Paired axial CT (left) and PSMA PET (right), [18F]PSMA-1007 tracer.
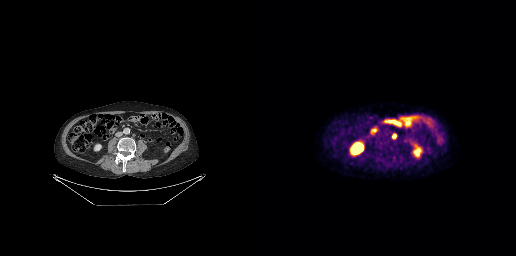
Coordinates are pixels of the whole 516×256 image, on the PET (right) panel. PSMA-avid tumor lesion bounding box (x0,y0,x1,y1): [392,134,396,138].